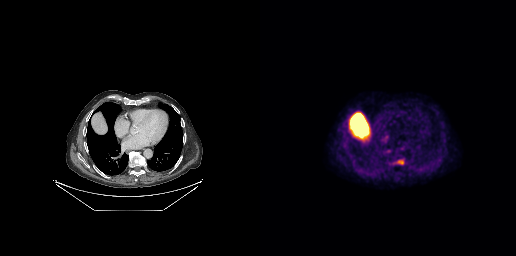
Coordinates are pixels of the whole 516×256 image, on the PET (right) panel. Small PSMA-avid focus (2 to 4 PET voxels across) near (center x, center y): (400, 161).
modality: PSMA PET/CT | tracer: 18F | view: axial